modality: PSMA PET/CT | tracer: [18F]PSMA-1007 | view: axial
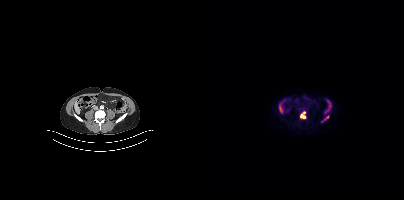
Coordinates are pixels of the whole 404×200 image, on the PET (right) panel. PSMA-avid tumor lesion bounding boxes (x0,y0,x1,y1): [300,111,305,118]; [322,116,328,121].